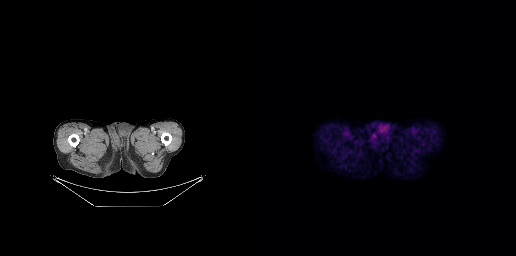
No tumor lesions annotated on this slice.
modality: PSMA PET/CT | tracer: 18F | view: axial